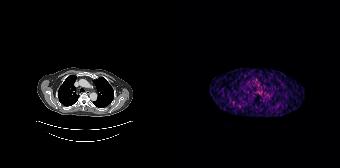
No tumor lesions annotated on this slice.